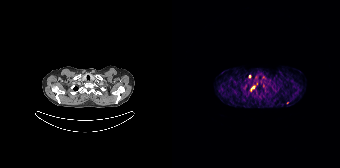
Coordinates are pixels of the whole 340×168 image, on the PET (right) panel. Small PSMA-avid foci (2 to 4 PET voxels across) near (center x, center y): (256, 83) | (249, 76) | (253, 87). Paired axial CT (left) and PSMA PET (right), 68Ga tracer. Acquired on Siemens Biograph 64-4R TruePoint. Slice position z = -814 mm.